- Two-panel axial: CT | PSMA PET, [18F]PSMA-1007 tracer
- slice position z = -276 mm
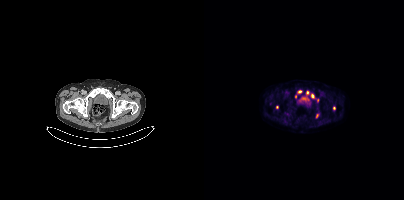
Findings: Coordinates are pixels of the whole 404×200 image, on the PET (right) panel. Small PSMA-avid foci (2 to 4 PET voxels across) near (center x, center y): (312, 95), (334, 107), (277, 107), (299, 91), (317, 100), (317, 115), (307, 92).